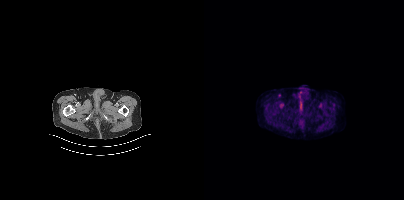
{"modality":"PSMA PET/CT","view":"axial","tracer":"18F-PSMA","image_size":[404,200],"boxes_on":"pet_panel","coord_format":"x0,y0,x1,y1","psma_avid_lesions":false}